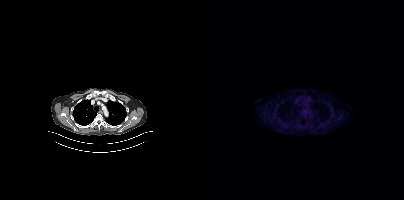
Technique: Two-panel axial: CT | PSMA PET, 18F tracer. acquired on Siemens Biograph mCT Flow 20. PET matrix 200×200, 4.1 mm in-plane voxel size.
Findings: Negative for PSMA-avid disease on this slice.